modality: PSMA PET/CT | tracer: 18F-PSMA | view: axial | PET matrix: 200×200
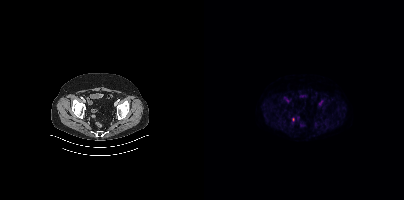
Only PSMA-avid lesion pieces thinner than 2 PET voxels on this slice (not listed).